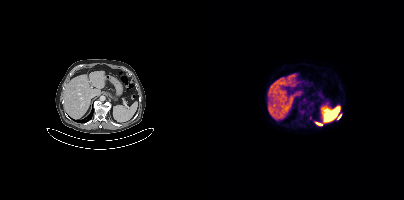
Coordinates are pixels of the whole 404×200 image, on the PET (right) panel. PSMA-avid tumor lesion bounding box (x0,y0,x1,y1): [338,114,341,118]. Small PSMA-avid foci (2 to 4 PET voxels across) near (center x, center y): (321, 124), (317, 123). Two-panel axial: CT | PSMA PET, 18F-PSMA tracer. Slice position z = -609 mm.